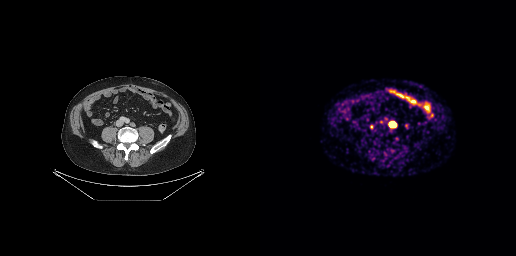
{"modality":"PSMA PET/CT","view":"axial","tracer":"68Ga","image_size":[516,256],"boxes_on":"pet_panel","coord_format":"x0,y0,x1,y1","lesion_bboxes":[[389,121,396,127]]}